Paired axial CT (left) and PSMA PET (right), 18F-PSMA tracer. Acquired on Siemens Biograph mCT Flow 20. Slice 188 of 373.
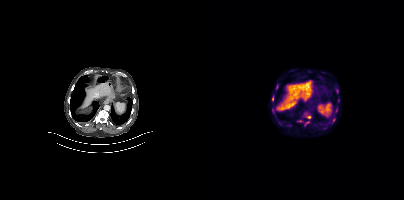
Coordinates are pixels of the whole 404×200 image, on the PET (right) panel. PSMA-avid tumor lesion bounding boxes (x1, y1, x2, y2): x1=271 y1=108 x2=276 y2=115 | x1=277 y1=119 x2=284 y2=126 | x1=304 y1=112 x2=311 y2=118 | x1=323 y1=124 x2=329 y2=129 | x1=335 y1=88 x2=338 y2=93 | x1=276 y1=84 x2=278 y2=89 | x1=276 y1=102 x2=281 y2=107 | x1=304 y1=121 x2=309 y2=125 | x1=332 y1=118 x2=335 y2=122 | x1=272 y1=95 x2=274 y2=100 | x1=335 y1=108 x2=337 y2=112 | x1=297 y1=120 x2=302 y2=122. Small PSMA-avid focus (2 to 4 PET voxels across) near (center x, center y): (338, 100).